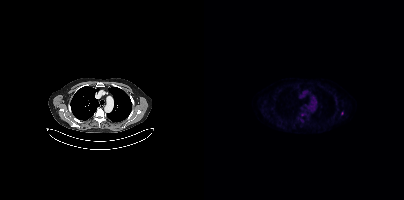
Left: CT. Right: PSMA PET, same axial level, 18F-PSMA tracer. Slice 326 of 429. Only PSMA-avid lesion pieces thinner than 2 PET voxels on this slice (not listed).